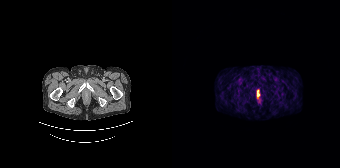
Findings: Coordinates are pixels of the whole 340×168 image, on the PET (right) panel. PSMA-avid tumor lesion bounding box (x0, y0)-(x1, y1): (257, 90)-(259, 96).
Technique: Two-panel axial: CT | PSMA PET, [68Ga]Ga-PSMA-11 tracer.